An anonymization step blacked out a rectangle over the head in this scan.
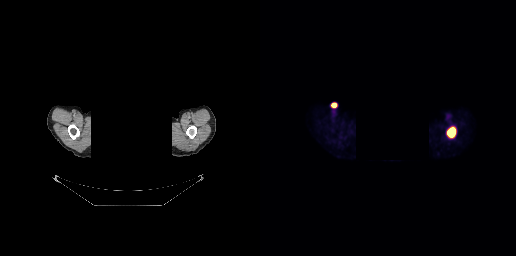
Coordinates are pixels of the whole 516×256 image, on the PET (right) panel. PSMA-avid tumor lesion bounding box (x0,y0,x1,y1): [447,127,456,137].